modality: PSMA PET/CT | tracer: 18F | view: axial | PET matrix: 200×200
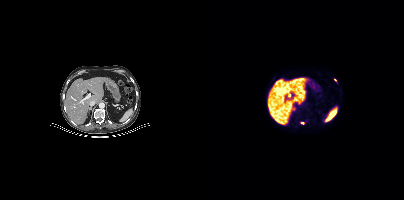
Coordinates are pixels of the whole 404×200 image, on the PET (right) panel. Small PSMA-avid foci (2 to 4 PET voxels across) near (center x, center y): (302, 123); (335, 79).